modality: PSMA PET/CT | tracer: [18F]PSMA-1007 | view: axial | PET matrix: 200×200
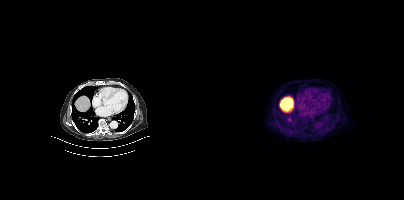
Coordinates are pixels of the whole 404×200 image, on the PET (right) panel. Small PSMA-avid focus (2 to 4 PET voxels across) near (center x, center y): (289, 119).